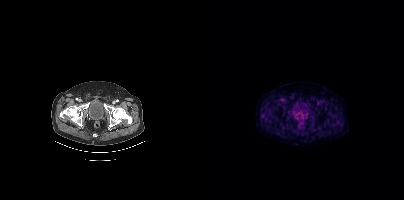
{"modality":"PSMA PET/CT","view":"axial","tracer":"[18F]PSMA-1007","image_size":[404,200],"boxes_on":"pet_panel","coord_format":"x0,y0,x1,y1","psma_avid_lesions":false}